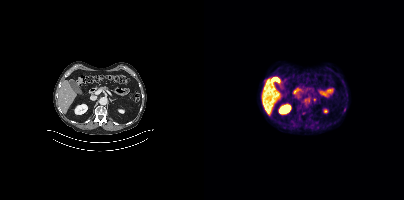
Paired axial CT (left) and PSMA PET (right), 18F tracer. Slice 213 of 429. PET matrix 200×200, 4.1 mm in-plane voxel size. Negative for PSMA-avid disease on this slice.